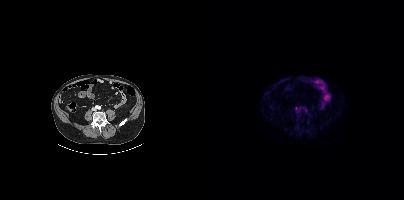
{"modality":"PSMA PET/CT","view":"axial","tracer":"18F","image_size":[404,200],"boxes_on":"pet_panel","coord_format":"x0,y0,x1,y1","lesion_bboxes":[],"small_foci_centers":[[296,108]]}